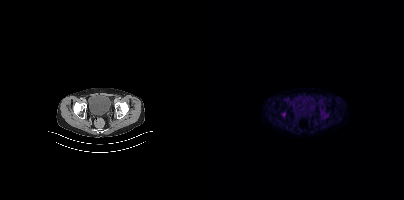
Findings: Negative for PSMA-avid disease on this slice.
Technique: Two-panel axial: CT | PSMA PET, 18F tracer. acquired on Siemens Biograph mCT Flow 20.